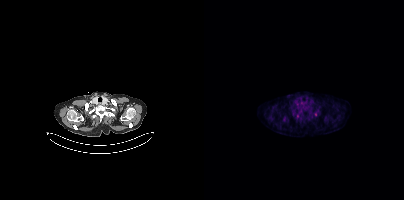
Coordinates are pixels of the whole 404×200 image, on the PET (right) panel. (showing 2 of 3 foci) Small PSMA-avid foci (2 to 4 PET voxels across) near (center x, center y): (297, 116) (315, 114). Paired axial CT (left) and PSMA PET (right), [18F]PSMA-1007 tracer. Slice position z = -980 mm. PET matrix 200×200, 4.1 mm in-plane voxel size.